Technique: Paired axial CT (left) and PSMA PET (right), 18F tracer. slice 120 of 409.
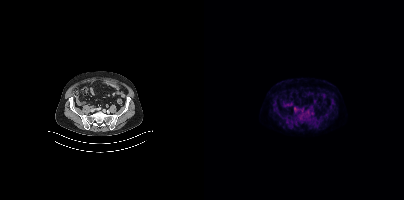
Findings: Coordinates are pixels of the whole 404×200 image, on the PET (right) panel. PSMA-avid tumor lesion bounding box (x1, y1, x2, y2): x1=294 y1=107 x2=297 y2=111.